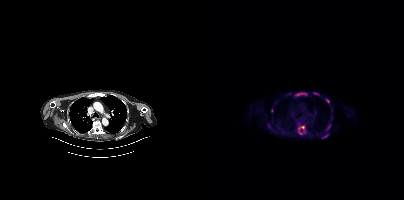
Technique: Left: CT. Right: PSMA PET, same axial level, 18F tracer. acquired on Siemens Biograph mCT Flow 20. PET matrix 200×200, 4.1 mm in-plane voxel size.
Findings: Coordinates are pixels of the whole 404×200 image, on the PET (right) panel. PSMA-avid tumor lesion bounding boxes (x0, y0)-(x1, y1): (298, 126)-(304, 134) | (297, 92)-(306, 95) | (321, 134)-(328, 138) | (326, 124)-(330, 130) | (313, 92)-(319, 95) | (326, 98)-(329, 103). Small PSMA-avid foci (2 to 4 PET voxels across) near (center x, center y): (272, 110) | (275, 131) | (271, 129).